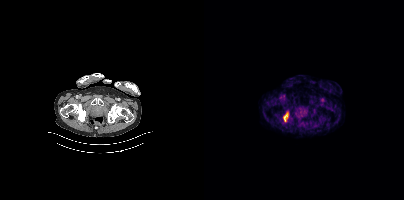
Technique: Paired axial CT (left) and PSMA PET (right), [18F]PSMA-1007 tracer. slice position z = -970 mm. PET matrix 200×200, 4.1 mm in-plane voxel size.
Findings: Coordinates are pixels of the whole 404×200 image, on the PET (right) panel. PSMA-avid tumor lesion bounding box (x0, y0)-(x1, y1): (283, 113)-(288, 121).